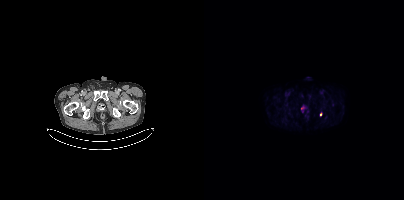
{"modality":"PSMA PET/CT","view":"axial","tracer":"18F-PSMA","image_size":[404,200],"boxes_on":"pet_panel","coord_format":"x0,y0,x1,y1","partial":true,"lesion_bboxes":[],"small_foci_centers":[[320,114],[303,107]]}